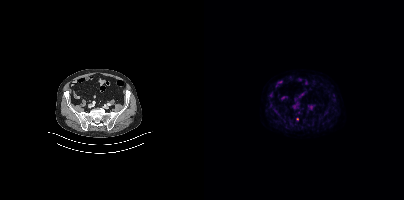
Technique: Left: CT. Right: PSMA PET, same axial level, [18F]PSMA-1007 tracer. acquired on Siemens Biograph mCT Flow 20. PET matrix 200×200, 4.1 mm in-plane voxel size.
Findings: Coordinates are pixels of the whole 404×200 image, on the PET (right) panel. Small PSMA-avid focus (2 to 4 PET voxels across) near (center x, center y): (297, 118).